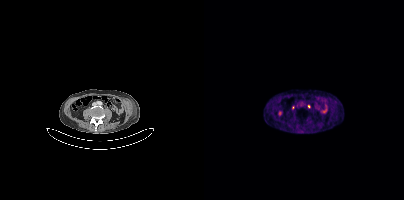
No tumor lesions annotated on this slice.